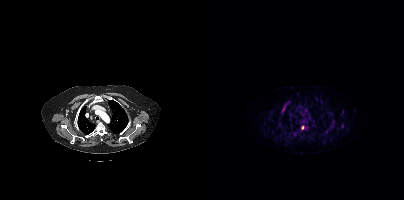
Paired axial CT (left) and PSMA PET (right), 68Ga tracer. Acquired on Siemens Biograph mCT Flow 20. PET matrix 200×200, 4.1 mm in-plane voxel size. Coordinates are pixels of the whole 404×200 image, on the PET (right) panel. (showing 3 of 6 foci) PSMA-avid tumor lesion bounding boxes (x0,y0,x1,y1): [301,125,307,130] [282,103,287,112]. Small PSMA-avid focus (2 to 4 PET voxels across) near (center x, center y): (294, 134).